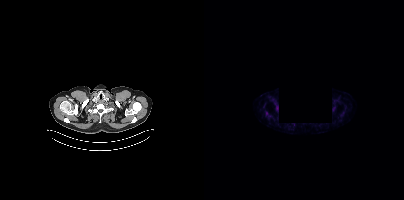
A black rectangle in this scan is a privacy mask, not anatomy.
This slice has no annotated PSMA-avid lesion.